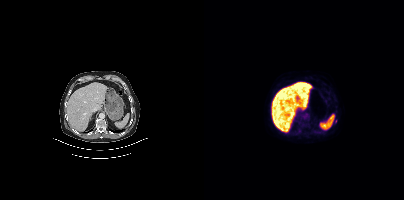
Findings: Only PSMA-avid lesion pieces thinner than 2 PET voxels on this slice (not listed).
Technique: Two-panel axial: CT | PSMA PET, [18F]PSMA-1007 tracer. acquired on Siemens Biograph mCT Flow 20. slice 233 of 401. PET matrix 200×200, 4.1 mm in-plane voxel size.